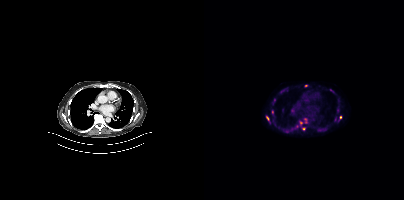
Findings: Coordinates are pixels of the whole 404×200 image, on the PET (right) panel. (showing 11 of 15 foci) PSMA-avid tumor lesion bounding box (x1, y1, x2, y2): x1=266 y1=116 x2=269 y2=120. Small PSMA-avid foci (2 to 4 PET voxels across) near (center x, center y): (324, 129) / (287, 131) / (300, 123) / (306, 85) / (274, 99) / (272, 112) / (335, 119) / (303, 128) / (330, 89) / (340, 117).
- Two-panel axial: CT | PSMA PET, 18F-PSMA tracer
- acquired on Siemens Biograph mCT Flow 20
- PET matrix 200×200, 4.1 mm in-plane voxel size